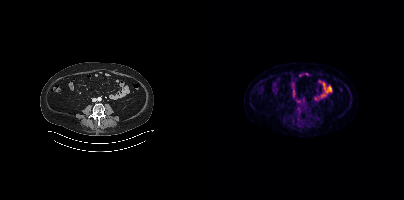
- Two-panel axial: CT | PSMA PET, 18F tracer
- acquired on Siemens Biograph mCT Flow 20
Findings: No tumor lesions annotated on this slice.